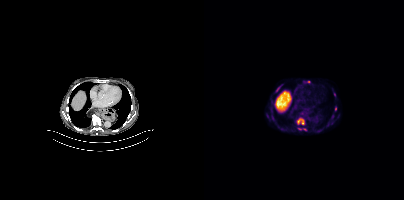
Coordinates are pixels of the whole 404×200 image, on the PET (right) panel. PSMA-avid tumor lesion bounding boxes (x1, y1, x2, y2): x1=296 y1=117 x2=304 y2=125; x1=298 y1=128 x2=306 y2=130; x1=276 y1=86 x2=280 y2=91. Small PSMA-avid foci (2 to 4 PET voxels across) near (center x, center y): (335, 108); (308, 82); (334, 94). Paired axial CT (left) and PSMA PET (right), 18F tracer. Acquired on Siemens Biograph mCT Flow 20. Slice position z = 320 mm. PET matrix 200×200, 4.1 mm in-plane voxel size.